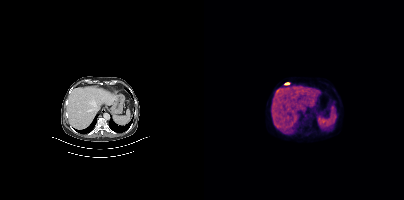
Coordinates are pixels of the whole 404×200 image, on the PET (right) panel. PSMA-avid tumor lesion bounding box (x0, y0)-(x1, y1): (285, 83)-(289, 84). Left: CT. Right: PSMA PET, same axial level, 18F tracer. Acquired on Siemens Biograph mCT Flow 20.